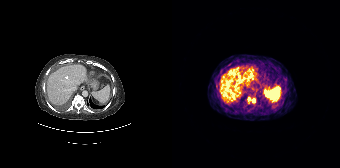
Findings: Coordinates are pixels of the whole 340×168 image, on the PET (right) panel. PSMA-avid tumor lesion bounding box (x0,y0,x1,y1): [252,98,254,102]. Small PSMA-avid focus (2 to 4 PET voxels across) near (center x, center y): (249, 98).
- Left: CT. Right: PSMA PET, same axial level, 68Ga-PSMA tracer
- acquired on Siemens Biograph 64-4R TruePoint
- slice position z = -1202 mm
- PET matrix 168×168, 4.1 mm in-plane voxel size